- Left: CT. Right: PSMA PET, same axial level, 18F-PSMA tracer
- slice 350 of 381
- face de-identified by blanking a block of the head
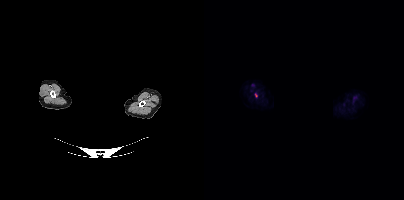
Findings: Coordinates are pixels of the whole 404×200 image, on the PET (right) panel. Small PSMA-avid focus (2 to 4 PET voxels across) near (center x, center y): (256, 95).